- Left: CT. Right: PSMA PET, same axial level, 18F tracer
- slice position z = -420 mm
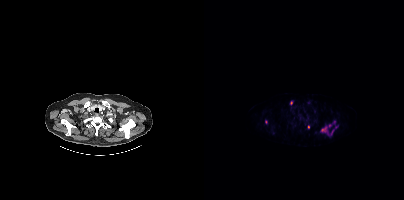
Findings: Coordinates are pixels of the whole 404×200 image, on the PET (right) panel. (showing 5 of 6 foci) PSMA-avid tumor lesion bounding box (x0, y0)-(x1, y1): (320, 124)-(337, 135). Small PSMA-avid foci (2 to 4 PET voxels across) near (center x, center y): (308, 126) | (266, 122) | (334, 122) | (291, 102).